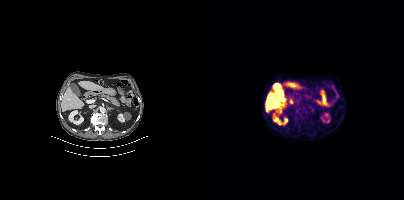
No PSMA-avid tumor lesions on this slice.
modality: PSMA PET/CT | tracer: 18F | view: axial